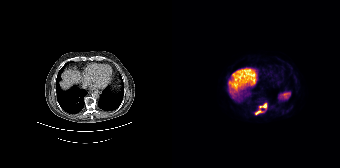
{"modality":"PSMA PET/CT","view":"axial","tracer":"[18F]PSMA-1007","image_size":[340,168],"boxes_on":"pet_panel","coord_format":"x0,y0,x1,y1","lesion_bboxes":[[255,103,267,114]]}